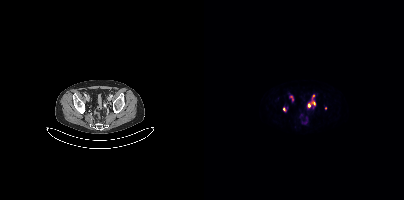
Coordinates are pixels of the whole 404×200 image, on the PET (right) panel. PSMA-avid tumor lesion bounding box (x0, y0)-(x1, y1): (308, 100)-(315, 107). Small PSMA-avid foci (2 to 4 PET voxels across) near (center x, center y): (291, 97) / (313, 96) / (325, 108) / (283, 109).